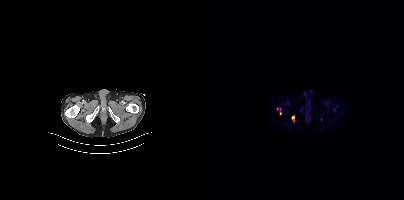
Two-panel axial: CT | PSMA PET, 18F tracer. Acquired on Siemens Biograph mCT Flow 20. Coordinates are pixels of the whole 404×200 image, on the PET (right) panel. (showing 2 of 4 foci) Small PSMA-avid foci (2 to 4 PET voxels across) near (center x, center y): (293, 117); (280, 113).